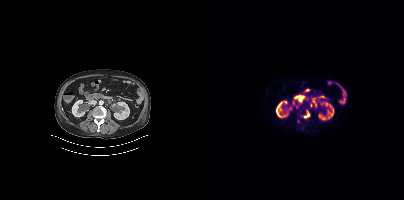
{"image_size":[404,200],"boxes_on":"pet_panel","coord_format":"x0,y0,x1,y1","lesion_bboxes":[[304,111,309,118]],"modality":"PSMA PET/CT","view":"axial","tracer":"18F-PSMA"}